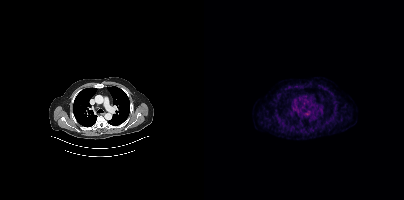
- Two-panel axial: CT | PSMA PET, 68Ga-PSMA tracer
- acquired on Siemens Biograph mCT Flow 20
- slice 303 of 403
- PET matrix 200×200, 4.1 mm in-plane voxel size
Findings: This slice has no annotated PSMA-avid lesion.